Technique: Left: CT. Right: PSMA PET, same axial level, 68Ga tracer. acquired on GE Discovery 690. slice position z = -966 mm.
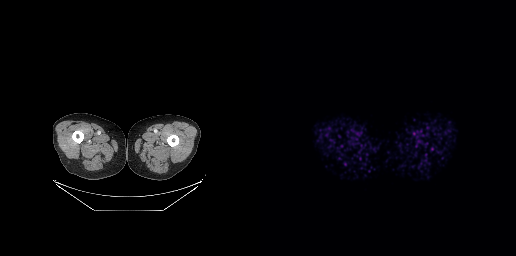
Findings: This slice has no annotated PSMA-avid lesion.